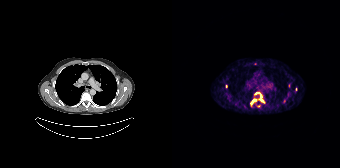
Left: CT. Right: PSMA PET, same axial level, 68Ga-PSMA tracer. Acquired on Siemens Biograph 64-4R TruePoint. Slice 141 of 195. Coordinates are pixels of the whole 340×168 image, on the PET (right) panel. (showing 2 of 4 foci) PSMA-avid tumor lesion bounding box (x0,y0,x1,y1): [250,92,264,106]. Small PSMA-avid focus (2 to 4 PET voxels across) near (center x, center y): (226, 86).